- Paired axial CT (left) and PSMA PET (right), [18F]PSMA-1007 tracer
- acquired on Siemens Biograph mCT Flow 20
- slice position z = -1522 mm
- PET matrix 200×200, 4.1 mm in-plane voxel size
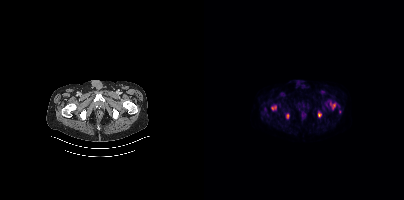
Findings: Coordinates are pixels of the whole 404×200 image, on the PET (right) panel. (showing 5 of 6 foci) PSMA-avid tumor lesion bounding boxes (x1, y1, x2, y2): x1=271 y1=105 x2=276 y2=110 / x1=286 y1=113 x2=289 y2=118 / x1=332 y1=104 x2=335 y2=108 / x1=318 y1=112 x2=321 y2=116. Small PSMA-avid focus (2 to 4 PET voxels across) near (center x, center y): (340, 111).